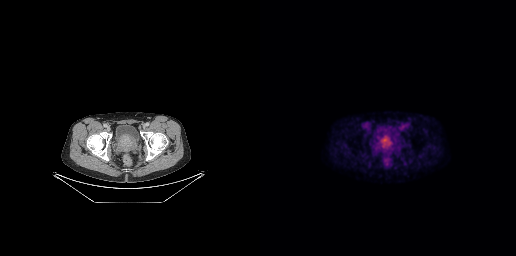
Findings: Coordinates are pixels of the whole 516×256 image, on the PET (right) panel. PSMA-avid tumor lesion bounding box (x0,y0,x1,y1): [376,133,395,152].
Technique: Paired axial CT (left) and PSMA PET (right), 18F tracer. PET matrix 256×256, 2.7 mm in-plane voxel size.